Left: CT. Right: PSMA PET, same axial level, [18F]PSMA-1007 tracer.
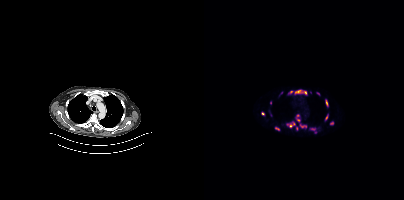
Coordinates are pixels of the whole 404×200 image, on the PET (right) panel. PSMA-avid tumor lesion bounding boxes (partial; 2 more foci not listed):
| # | x0 | y0 | x1 | y1 |
|---|---|---|---|---|
| 1 | 295 | 90 | 306 | 94 |
| 2 | 287 | 122 | 295 | 127 |
| 3 | 325 | 99 | 328 | 106 |
| 4 | 296 | 114 | 300 | 121 |
| 5 | 300 | 124 | 306 | 127 |
| 6 | 325 | 115 | 328 | 120 |
| 7 | 288 | 91 | 292 | 93 |
| 8 | 311 | 128 | 315 | 130 |
| 9 | 275 | 127 | 279 | 129 |
Small PSMA-avid foci (2 to 4 PET voxels across) near (center x, center y): (331, 123); (263, 113); (318, 93); (296, 128); (270, 102).